modality: PSMA PET/CT | tracer: 18F-PSMA | view: axial | PET matrix: 200×200
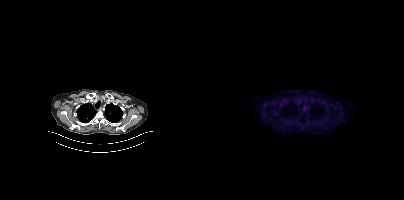
No PSMA-avid tumor lesions on this slice.